Technique: Two-panel axial: CT | PSMA PET, 18F tracer. acquired on Siemens Biograph mCT Flow 20. slice position z = -910 mm. PET matrix 200×200, 4.1 mm in-plane voxel size.
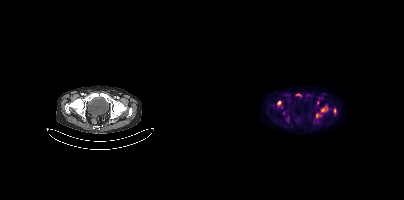
Findings: Coordinates are pixels of the whole 404×200 image, on the PET (right) panel. (showing 5 of 6 foci) Small PSMA-avid foci (2 to 4 PET voxels across) near (center x, center y): (322, 109) | (279, 102) | (317, 115) | (334, 110) | (326, 109).